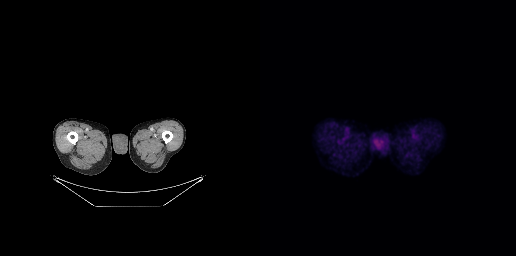
{"modality":"PSMA PET/CT","view":"axial","tracer":"18F","image_size":[516,256],"boxes_on":"pet_panel","coord_format":"x0,y0,x1,y1","psma_avid_lesions":false}